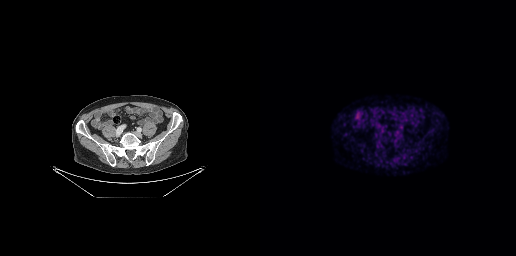
Technique: Left: CT. Right: PSMA PET, same axial level, 68Ga-PSMA tracer. slice position z = -726 mm.
Findings: Negative for PSMA-avid disease on this slice.